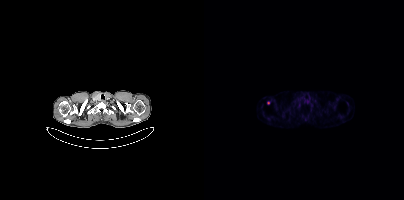
Coordinates are pixels of the whole 404×200 image, on the PET (right) panel. Small PSMA-avid focus (2 to 4 PET voxels across) near (center x, center y): (268, 102).